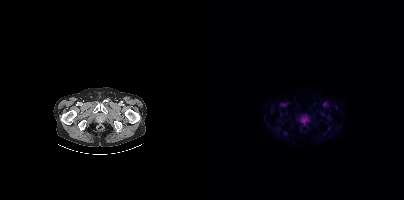
Two-panel axial: CT | PSMA PET, 18F tracer. PET matrix 200×200, 4.1 mm in-plane voxel size. No PSMA-avid tumor lesions on this slice.